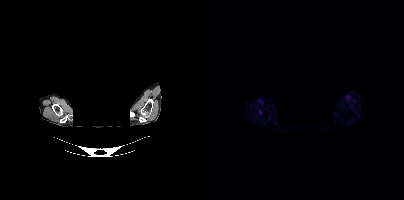
{"modality":"PSMA PET/CT","view":"axial","tracer":"18F","image_size":[404,200],"boxes_on":"pet_panel","coord_format":"x0,y0,x1,y1","deidentification":"rectangular block over head set to black","lesion_bboxes":[],"small_foci_centers":[[260,111]]}